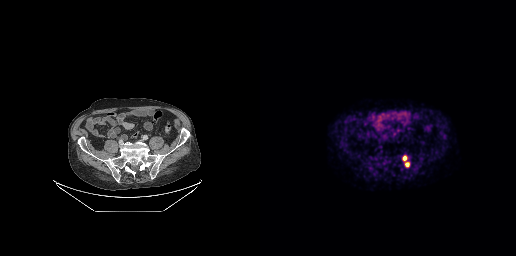
Findings: Coordinates are pixels of the whole 516×256 image, on the PET (right) panel. PSMA-avid tumor lesion bounding box (x0,y0,x1,y1): [405,162,409,166]. Small PSMA-avid focus (2 to 4 PET voxels across) near (center x, center y): (404, 158).
- Two-panel axial: CT | PSMA PET, [18F]PSMA-1007 tracer
- acquired on GE Discovery 690
- slice 115 of 299
- PET matrix 256×256, 2.7 mm in-plane voxel size